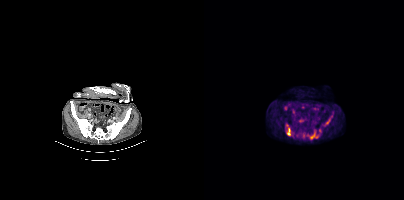
Technique: Two-panel axial: CT | PSMA PET, 18F-PSMA tracer. slice position z = -1364 mm. PET matrix 200×200, 4.1 mm in-plane voxel size.
Findings: Coordinates are pixels of the whole 404×200 image, on the PET (right) panel. (showing 6 of 9 foci) PSMA-avid tumor lesion bounding boxes (x0,y0,x1,y1): [307,130,318,139], [287,128,291,135], [325,115,332,124], [296,135,300,138]. Small PSMA-avid foci (2 to 4 PET voxels across) near (center x, center y): (320, 130), (304, 138).